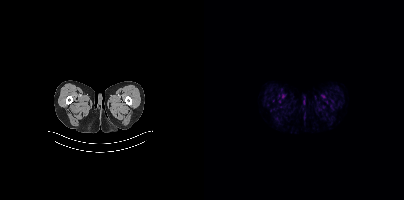
No tumor lesions annotated on this slice.